- Two-panel axial: CT | PSMA PET, 18F-PSMA tracer
- slice position z = -699 mm
- PET matrix 256×256, 2.7 mm in-plane voxel size
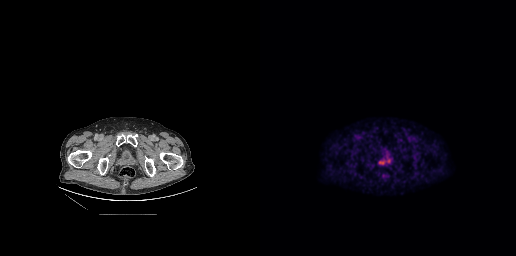
Findings: Coordinates are pixels of the whole 516×256 image, on the PET (right) panel. PSMA-avid tumor lesion bounding box (x1, y1, x2, y2): x1=378 y1=159 x2=385 y2=164. Small PSMA-avid focus (2 to 4 PET voxels across) near (center x, center y): (388, 160).